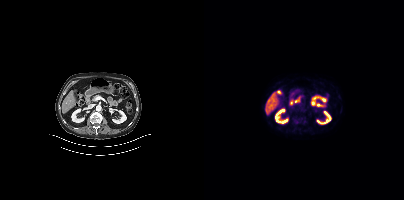
No tumor lesions annotated on this slice. Two-panel axial: CT | PSMA PET, [18F]PSMA-1007 tracer. Slice 204 of 423.